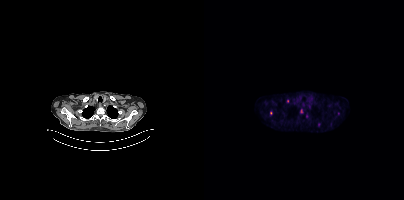
{"modality":"PSMA PET/CT","view":"axial","tracer":"18F-PSMA","image_size":[404,200],"boxes_on":"pet_panel","coord_format":"x0,y0,x1,y1","partial":true,"lesion_bboxes":[[300,109,302,113]],"small_foci_centers":[[319,124],[271,113],[287,101]]}